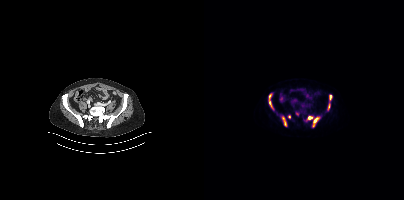
Coordinates are pixels of the whole 404×200 image, on the PET (right) panel. PSMA-avid tumor lesion bounding boxes (partial; 1 more focus not listed):
| # | x0 | y0 | x1 | y1 |
|---|---|---|---|---|
| 1 | 282 | 116 | 286 | 126 |
| 2 | 313 | 117 | 318 | 126 |
| 3 | 269 | 100 | 272 | 108 |
| 4 | 308 | 116 | 312 | 119 |
| 5 | 269 | 94 | 271 | 98 |
| 6 | 329 | 95 | 331 | 99 |
| 7 | 328 | 104 | 329 | 108 |
Small PSMA-avid foci (2 to 4 PET voxels across) near (center x, center y): (289, 116); (297, 113).
Left: CT. Right: PSMA PET, same axial level, 18F-PSMA tracer. Slice 131 of 429. PET matrix 200×200, 4.1 mm in-plane voxel size.